- Left: CT. Right: PSMA PET, same axial level, [18F]PSMA-1007 tracer
- a rectangle over the head was blacked out to remove identifiable facial features
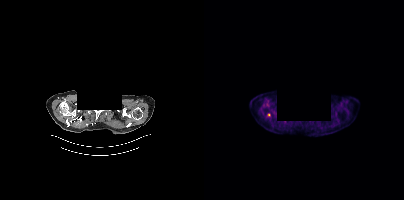
Findings: Coordinates are pixels of the whole 404×200 image, on the PET (right) panel. Small PSMA-avid focus (2 to 4 PET voxels across) near (center x, center y): (269, 115).